- Two-panel axial: CT | PSMA PET, 68Ga tracer
- acquired on GE Discovery 690
- slice position z = -353 mm
- PET matrix 256×256, 2.7 mm in-plane voxel size
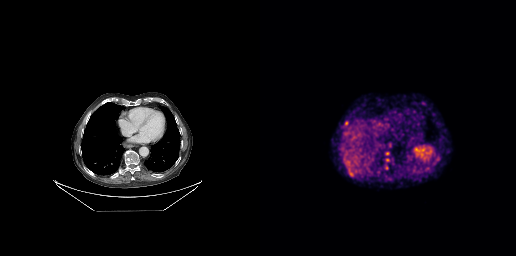
Findings: Coordinates are pixels of the whole 516×256 image, on the PET (right) panel. PSMA-avid tumor lesion bounding boxes (x0,y0,x1,y1): [385,151,389,155], [349,172,352,176], [345,121,348,125], [437,156,440,160]. Small PSMA-avid foci (2 to 4 PET voxels across) near (center x, center y): (387, 159), (386, 167), (392, 159).